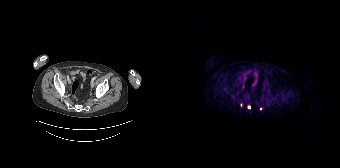
modality: PSMA PET/CT | tracer: 68Ga-PSMA | view: axial
Coordinates are pixels of the whole 340×168 image, on the PET (right) panel. (showing 2 of 3 foci) Small PSMA-avid foci (2 to 4 PET voxels across) near (center x, center y): (249, 107) (260, 108).